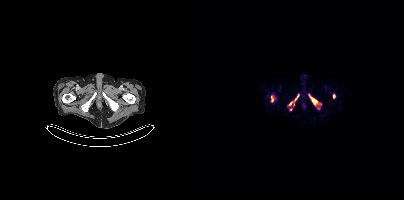
Coordinates are pixels of the whole 404×200 image, on the PET (right) panel. PSMA-avid tumor lesion bounding boxes (partial; 2 more foci not listed):
| # | x0 | y0 | x1 | y1 |
|---|---|---|---|---|
| 1 | 309 | 94 | 321 | 105 |
| 2 | 271 | 96 | 273 | 101 |
| 3 | 289 | 101 | 292 | 105 |
| 4 | 295 | 94 | 298 | 100 |
Small PSMA-avid foci (2 to 4 PET voxels across) near (center x, center y): (333, 96); (290, 109).
Left: CT. Right: PSMA PET, same axial level, 18F tracer. Slice 487 of 963.